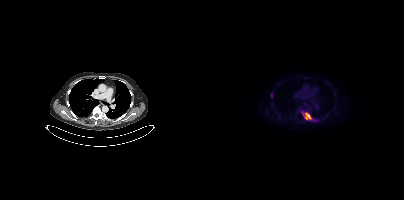
Coordinates are pixels of the whole 404×200 image, on the PET (right) panel. PSMA-avid tumor lesion bounding boxes:
| # | x0 | y0 | x1 | y1 |
|---|---|---|---|---|
| 1 | 301 | 111 | 317 | 120 |
Left: CT. Right: PSMA PET, same axial level, 18F-PSMA tracer. PET matrix 200×200, 4.1 mm in-plane voxel size.